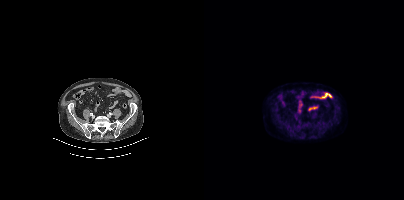
Paired axial CT (left) and PSMA PET (right), 18F tracer. PET matrix 200×200, 4.1 mm in-plane voxel size. No PSMA-avid tumor lesions on this slice.